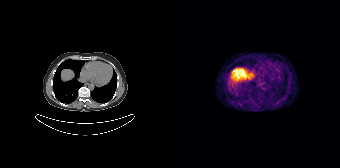
Negative for PSMA-avid disease on this slice.